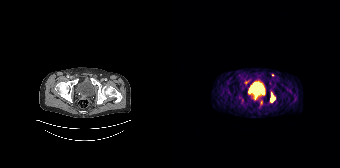
Coordinates are pixels of the whole 340×168 image, on the PET (right) panel. (showing 3 of 4 foci) PSMA-avid tumor lesion bounding box (x1, y1, x2, y2): x1=270 y1=97 x2=275 y2=102. Small PSMA-avid foci (2 to 4 PET voxels across) near (center x, center y): (246, 82) / (272, 75).